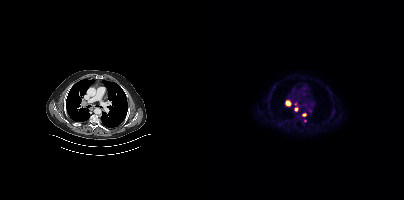
Left: CT. Right: PSMA PET, same axial level, 18F tracer. Acquired on Siemens Biograph mCT Flow 20.
Coordinates are pixels of the whole 404×200 image, on the PET (right) panel. PSMA-avid tumor lesion bounding boxes (partial; 2 more foci not listed):
| # | x0 | y0 | x1 | y1 |
|---|---|---|---|---|
| 1 | 285 | 100 | 291 | 106 |
| 2 | 302 | 113 | 306 | 116 |
| 3 | 294 | 107 | 297 | 111 |